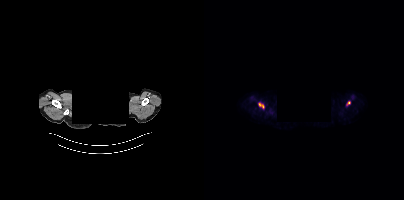
Coordinates are pixels of the whole 404×200 image, on the PET (right) panel. PSMA-avid tumor lesion bounding box (x0, y0)-(x1, y1): (259, 103)-(263, 108). Small PSMA-avid focus (2 to 4 PET voxels across) near (center x, center y): (349, 102).
Face de-identified by blanking a block of the head.